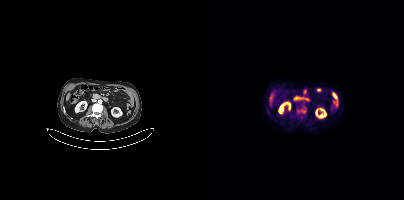
Coordinates are pixels of the whole 404×200 image, on the PET (right) panel. PSMA-avid tumor lesion bounding box (x1, y1, x2, y2): x1=297 y1=107 x2=306 y2=113.